Technique: Two-panel axial: CT | PSMA PET, [68Ga]Ga-PSMA-11 tracer.
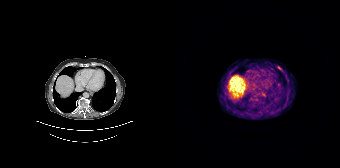
Findings: Coordinates are pixels of the whole 340×168 image, on the PET (right) panel. PSMA-avid tumor lesion bounding box (x0, y0)-(x1, y1): (277, 66)-(282, 71).